Technique: Left: CT. Right: PSMA PET, same axial level, 68Ga tracer.
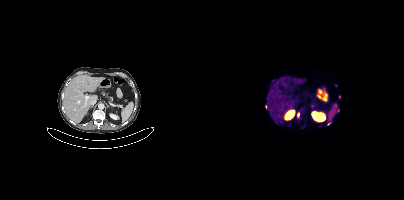
Findings: Coordinates are pixels of the whole 404×200 image, on the PET (right) panel. PSMA-avid tumor lesion bounding boxes (x0,y0,x1,y1): [297,112,299,119], [327,122,331,125]. Small PSMA-avid foci (2 to 4 PET voxels across) near (center x, center y): (338, 110), (335, 85), (339, 96), (265, 107).